Technique: Paired axial CT (left) and PSMA PET (right), 68Ga-PSMA tracer. acquired on GE Discovery 690. slice 103 of 227. PET matrix 256×256, 2.7 mm in-plane voxel size.
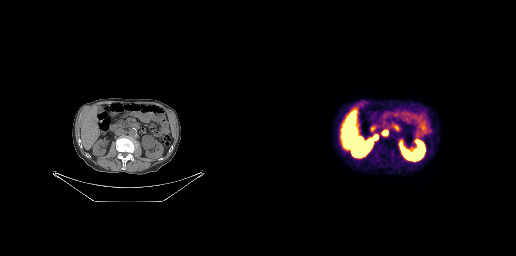
Findings: Coordinates are pixels of the whole 516×256 image, on the PET (right) panel. PSMA-avid tumor lesion bounding boxes (x0, y0)-(x1, y1): (382, 130)-(387, 135) / (374, 135)-(377, 139).